Left: CT. Right: PSMA PET, same axial level, 18F-PSMA tracer. Acquired on Siemens Biograph mCT Flow 20.
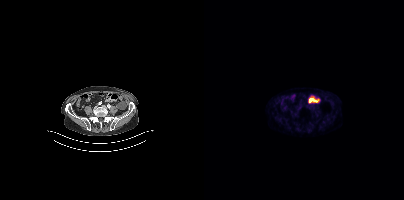
Negative for PSMA-avid disease on this slice.